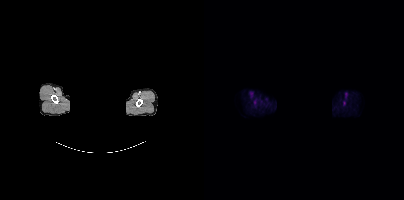
A rectangular block over the head has been blanked out for de-identification. Paired axial CT (left) and PSMA PET (right), 18F-PSMA tracer. Slice position z = -819 mm. PET matrix 200×200, 4.1 mm in-plane voxel size. Only PSMA-avid lesion pieces thinner than 2 PET voxels on this slice (not listed).